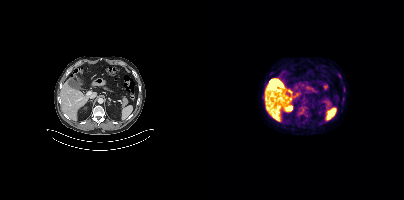
Findings: No PSMA-avid tumor lesions on this slice.
Technique: Left: CT. Right: PSMA PET, same axial level, 18F-PSMA tracer.